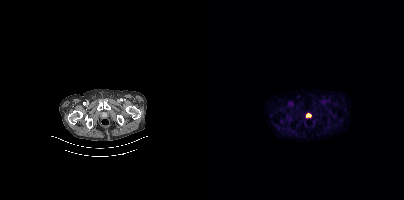
Findings: Coordinates are pixels of the whole 404×200 image, on the PET (right) panel. PSMA-avid tumor lesion bounding box (x0, y0)-(x1, y1): (306, 113)-(311, 117).
- Left: CT. Right: PSMA PET, same axial level, 18F tracer
- slice position z = -1470 mm
- PET matrix 200×200, 4.1 mm in-plane voxel size